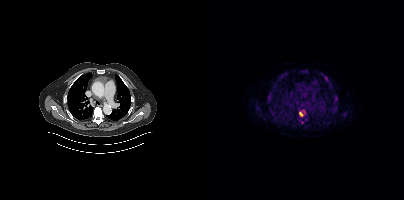
{"modality":"PSMA PET/CT","view":"axial","tracer":"[18F]PSMA-1007","image_size":[404,200],"boxes_on":"pet_panel","coord_format":"x0,y0,x1,y1","lesion_bboxes":[[299,110,305,116],[334,96,338,102],[267,94,271,99],[321,73,328,80],[332,108,336,113],[301,70,307,73],[270,110,274,114],[281,72,285,76],[277,117,281,121]],"small_foci_centers":[[345,113],[301,122],[257,108],[330,119]]}